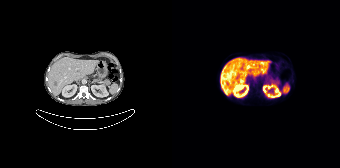
Paired axial CT (left) and PSMA PET (right), 18F-PSMA tracer. Acquired on Siemens Biograph 64-4R TruePoint. Slice position z = 1702 mm. PET matrix 168×168, 4.1 mm in-plane voxel size. No PSMA-avid tumor lesions on this slice.